Two-panel axial: CT | PSMA PET, [68Ga]Ga-PSMA-11 tracer. PET matrix 256×256, 2.7 mm in-plane voxel size.
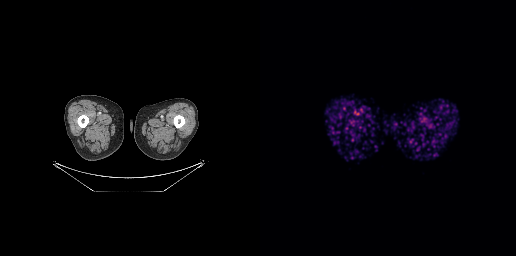
This slice has no annotated PSMA-avid lesion.